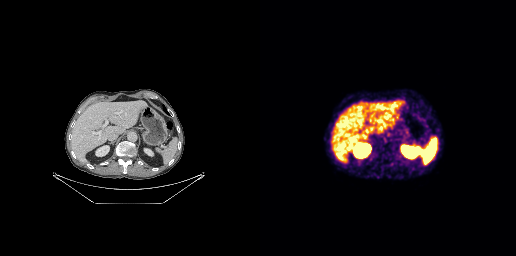
Technique: Two-panel axial: CT | PSMA PET, 68Ga tracer. acquired on GE Discovery 690.
Findings: Coordinates are pixels of the whole 516×256 image, on the PET (right) panel. (showing 2 of 3 foci) PSMA-avid tumor lesion bounding box (x1, y1, x2, y2): x1=383 y1=136 x2=386 y2=142. Small PSMA-avid focus (2 to 4 PET voxels across) near (center x, center y): (388, 135).